Paired axial CT (left) and PSMA PET (right), 18F tracer. Acquired on Siemens Biograph mCT Flow 20. Slice 194 of 387.
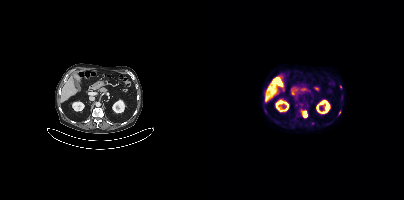
Coordinates are pixels of the whole 404×200 image, on the PET (right) panel. PSMA-avid tumor lesion bounding boxes:
| # | x0 | y0 | x1 | y1 |
|---|---|---|---|---|
| 1 | 302 | 111 | 307 | 117 |
Small PSMA-avid foci (2 to 4 PET voxels across) near (center x, center y): (313, 123); (340, 86); (339, 112).